Technique: Two-panel axial: CT | PSMA PET, 68Ga tracer. slice position z = -1186 mm.
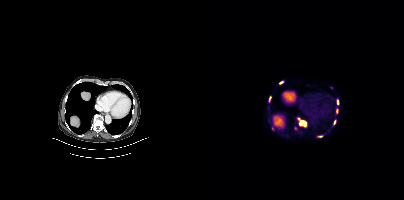
Findings: Coordinates are pixels of the whole 404×200 image, on the PET (right) panel. (showing 8 of 9 foci) PSMA-avid tumor lesion bounding boxes (x0, y0)-(x1, y1): (299, 120)-(306, 127) / (318, 135)-(322, 137) / (333, 120)-(335, 124) / (336, 109)-(337, 113) / (337, 100)-(338, 104). Small PSMA-avid foci (2 to 4 PET voxels across) near (center x, center y): (270, 97) / (281, 82) / (295, 127).